- Paired axial CT (left) and PSMA PET (right), [18F]PSMA-1007 tracer
- acquired on Siemens Biograph mCT Flow 20
- slice 136 of 433
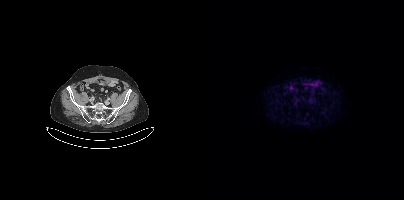
Findings: Negative for PSMA-avid disease on this slice.